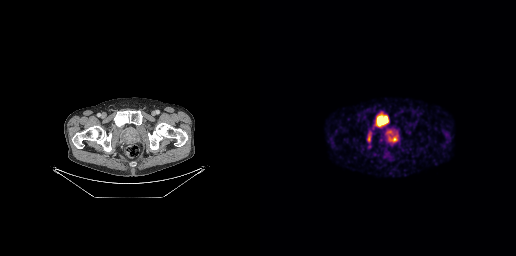
Coordinates are pixels of the whole 516×256 image, on the PET (right) panel. PSMA-avid tumor lesion bounding boxes (x0, y0)-(x1, y1): (386, 130)-(398, 142) / (376, 114)-(387, 126) / (367, 133)-(371, 141).